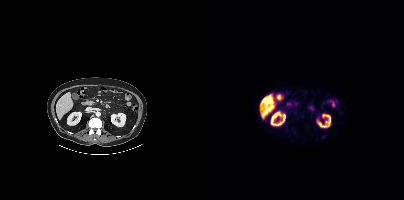
{"modality":"PSMA PET/CT","view":"axial","tracer":"18F-PSMA","image_size":[404,200],"boxes_on":"pet_panel","coord_format":"x0,y0,x1,y1","lesion_bboxes":[],"small_foci_centers":[[324,136]]}